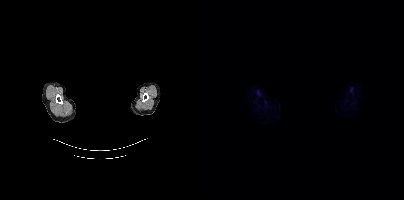
Technique: Paired axial CT (left) and PSMA PET (right), [18F]PSMA-1007 tracer. acquired on Siemens Biograph mCT Flow 20. slice position z = -898 mm. PET matrix 200×200, 4.1 mm in-plane voxel size.
Note: An anonymization step blacked out a rectangle over the head in this scan.
Findings: No tumor lesions annotated on this slice.